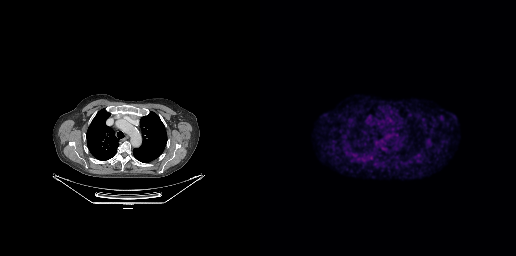
{"modality":"PSMA PET/CT","view":"axial","tracer":"18F-PSMA","image_size":[516,256],"boxes_on":"pet_panel","coord_format":"x0,y0,x1,y1","lesion_bboxes":[],"small_foci_centers":[[428,141]]}